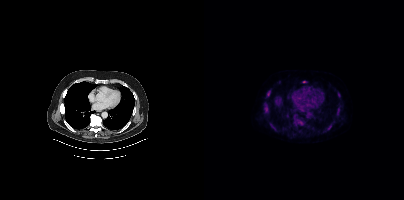
Technique: Paired axial CT (left) and PSMA PET (right), 18F-PSMA tracer. acquired on Siemens Biograph mCT Flow 20. PET matrix 200×200, 4.1 mm in-plane voxel size.
Findings: Coordinates are pixels of the whole 404×200 image, on the PET (right) panel. (showing 9 of 11 foci) PSMA-avid tumor lesion bounding boxes (x1, y1, x2, y2): x1=264 y1=104 x2=269 y2=114 | x1=296 y1=119 x2=302 y2=125 | x1=267 y1=90 x2=270 y2=95 | x1=336 y1=110 x2=339 y2=114 | x1=271 y1=125 x2=275 y2=128. Small PSMA-avid foci (2 to 4 PET voxels across) near (center x, center y): (295, 115) | (338, 94) | (333, 122) | (269, 122).